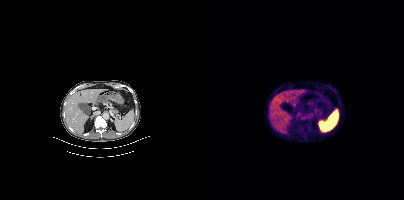
Findings: Coordinates are pixels of the whole 404×200 image, on the PET (right) panel. PSMA-avid tumor lesion bounding box (x1, y1, x2, y2): x1=300 y1=116 x2=310 y2=122. Small PSMA-avid focus (2 to 4 PET voxels across) near (center x, center y): (307, 124).
Technique: Two-panel axial: CT | PSMA PET, [18F]PSMA-1007 tracer. slice 236 of 448.